Paired axial CT (left) and PSMA PET (right), [18F]PSMA-1007 tracer. Acquired on GE Discovery 690. Slice position z = -855 mm.
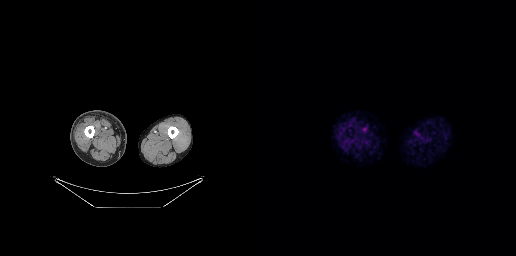
No PSMA-avid tumor lesions on this slice.